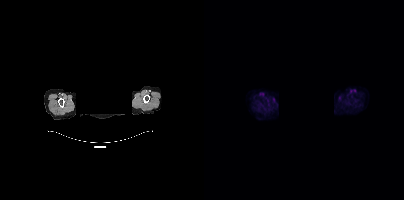
No PSMA-avid tumor lesions on this slice. Privacy masking over the head, with the pixels inside a rectangle set to black. Left: CT. Right: PSMA PET, same axial level, 18F tracer. Slice 377 of 429. PET matrix 200×200, 4.1 mm in-plane voxel size.